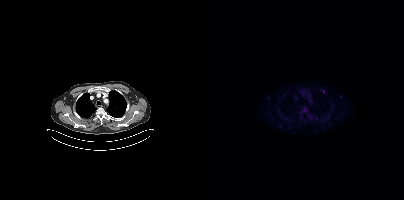
Coordinates are pixels of the whole 404×200 image, on the PET (right) panel. Small PSMA-avid foci (2 to 4 PET voxels across) near (center x, center y): (268, 97) / (328, 117).